- Paired axial CT (left) and PSMA PET (right), [18F]PSMA-1007 tracer
- PET matrix 200×200, 4.1 mm in-plane voxel size
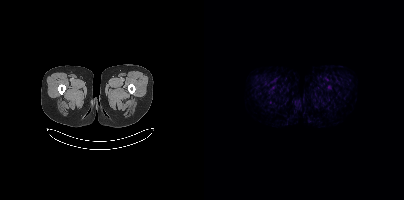
Findings: This slice has no annotated PSMA-avid lesion.